modality: PSMA PET/CT | tracer: 18F | view: axial
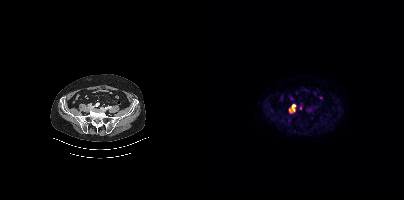
Coordinates are pixels of the whole 404×200 image, on the PET (right) panel. PSMA-avid tumor lesion bounding box (x0,y0,x1,y1): [292,105,294,110]. Small PSMA-avid focus (2 to 4 PET voxels across) near (center x, center y): (289, 110).